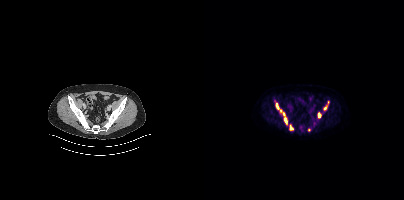
Findings: Coordinates are pixels of the whole 404×200 image, on the PET (right) panel. (showing 5 of 6 foci) PSMA-avid tumor lesion bounding boxes (x1, y1, x2, y2): x1=276 y1=103 x2=287 y2=124 | x1=289 y1=125 x2=293 y2=130 | x1=318 y1=112 x2=321 y2=117. Small PSMA-avid foci (2 to 4 PET voxels across) near (center x, center y): (325, 108) | (308, 129).
Technique: Paired axial CT (left) and PSMA PET (right), [18F]PSMA-1007 tracer. acquired on Siemens Biograph mCT Flow 20. PET matrix 200×200, 4.1 mm in-plane voxel size.